modality: PSMA PET/CT | tracer: [68Ga]Ga-PSMA-11 | view: axial | PET matrix: 256×256
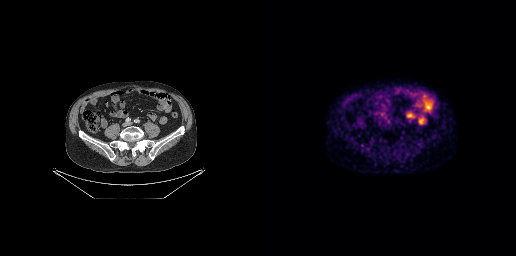
This slice has no annotated PSMA-avid lesion.